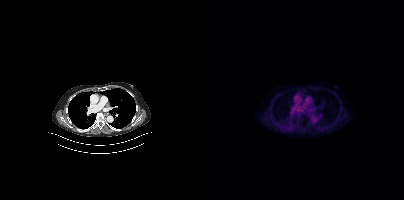
This slice has no annotated PSMA-avid lesion.